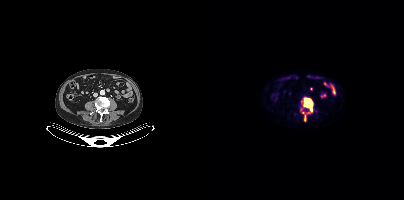
Coordinates are pixels of the whole 404×200 image, on the PET (right) panel. (showing 3 of 4 foci) PSMA-avid tumor lesion bounding boxes (x0,y0,x1,y1): [304,98,312,113] [304,116,306,121]. Small PSMA-avid focus (2 to 4 PET voxels across) near (center x, center y): (301, 109).